Technique: Two-panel axial: CT | PSMA PET, [68Ga]Ga-PSMA-11 tracer.
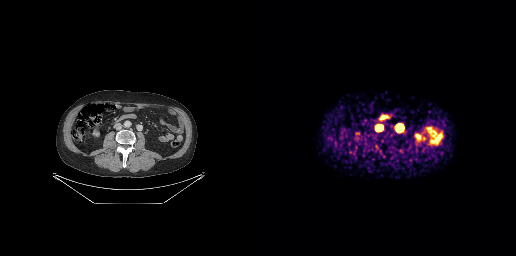
Findings: Coordinates are pixels of the whole 516×256 image, on the PET (right) panel. PSMA-avid tumor lesion bounding boxes (x1, y1, x2, y2): x1=396 y1=125 x2=402 y2=131 / x1=376 y1=125 x2=382 y2=130.